Two-panel axial: CT | PSMA PET, 68Ga-PSMA tracer. Acquired on Siemens Biograph 64-4R TruePoint. Slice position z = -744 mm. PET matrix 168×168, 4.1 mm in-plane voxel size.
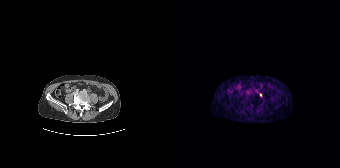
Coordinates are pixels of the whole 340×168 image, on the PET (right) panel. Small PSMA-avid focus (2 to 4 PET voxels across) near (center x, center y): (260, 94).